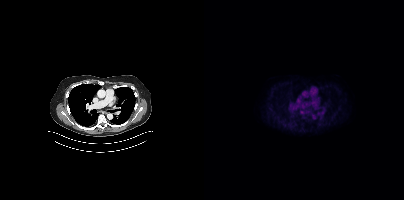
Two-panel axial: CT | PSMA PET, 18F-PSMA tracer. PET matrix 200×200, 4.1 mm in-plane voxel size. No PSMA-avid tumor lesions on this slice.